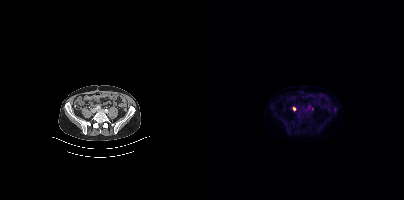
{"image_size":[404,200],"boxes_on":"pet_panel","coord_format":"x0,y0,x1,y1","partial":true,"lesion_bboxes":[],"small_foci_centers":[[294,108]],"modality":"PSMA PET/CT","view":"axial","tracer":"18F-PSMA"}